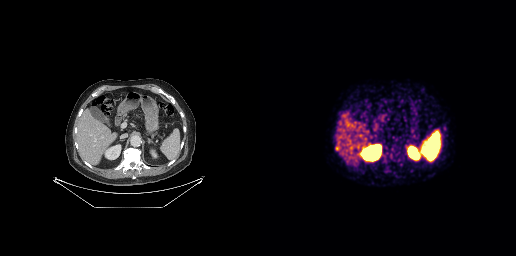
modality: PSMA PET/CT | tracer: [68Ga]Ga-PSMA-11 | view: axial
Coordinates are pixels of the whole 516×256 image, on the PET (right) panel. PSMA-avid tumor lesion bounding box (x1, y1, x2, y2): x1=336 y1=146 x2=339 y2=150.